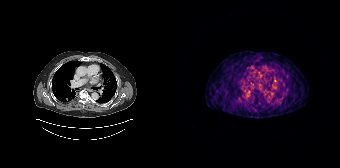
Coordinates are pixels of the whole 340×168 image, on the PET (right) panel. Small PSMA-avid foci (2 to 4 PET voxels across) near (center x, center y): (275, 80) / (249, 90). Paired axial CT (left) and PSMA PET (right), 68Ga tracer. Slice position z = -1209 mm. PET matrix 168×168, 4.1 mm in-plane voxel size.